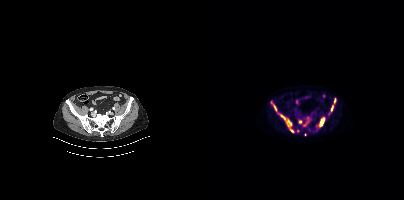
{"image_size":[404,200],"boxes_on":"pet_panel","coord_format":"x0,y0,x1,y1","partial":true,"lesion_bboxes":[[280,114,291,127],[319,117,324,126],[271,101,276,110],[328,105,333,114],[312,130,317,131],[303,122,306,126]],"small_foci_centers":[[300,121],[334,101],[292,130],[298,131],[305,134]],"modality":"PSMA PET/CT","view":"axial","tracer":"18F-PSMA"}